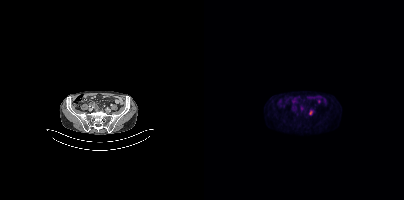
Coordinates are pixels of the whole 404×200 image, on the PET (right) panel. Small PSMA-avid focus (2 to 4 PET voxels across) near (center x, center y): (310, 112).